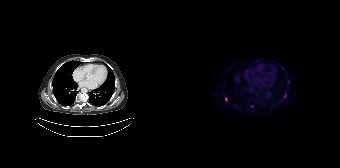
Two-panel axial: CT | PSMA PET, 18F-PSMA tracer. Slice position z = -872 mm. Coordinates are pixels of the whole 340×168 image, on the PET (right) panel. (showing 2 of 3 foci) Small PSMA-avid foci (2 to 4 PET voxels across) near (center x, center y): (285, 95) / (225, 99).